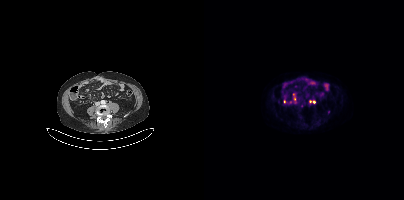
Findings: Coordinates are pixels of the whole 404×200 image, on the PET (right) panel. (showing 3 of 5 foci) Small PSMA-avid foci (2 to 4 PET voxels across) near (center x, center y): (314, 102) / (284, 101) / (310, 101).
- Two-panel axial: CT | PSMA PET, 18F tracer
- PET matrix 200×200, 4.1 mm in-plane voxel size